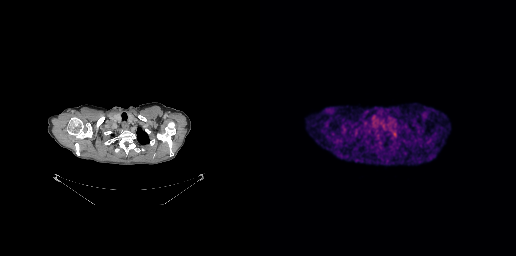
Findings: No PSMA-avid tumor lesions on this slice.
Technique: Two-panel axial: CT | PSMA PET, 18F-PSMA tracer. acquired on GE Discovery 690.